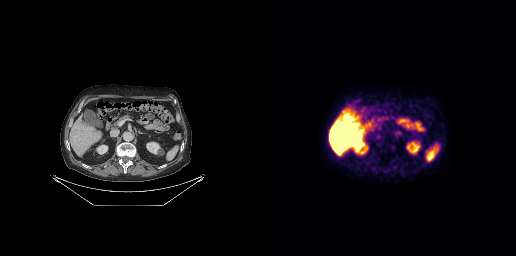
Technique: Paired axial CT (left) and PSMA PET (right), [18F]PSMA-1007 tracer. acquired on GE Discovery 690. slice position z = -412 mm. PET matrix 256×256, 2.7 mm in-plane voxel size.
Findings: Negative for PSMA-avid disease on this slice.